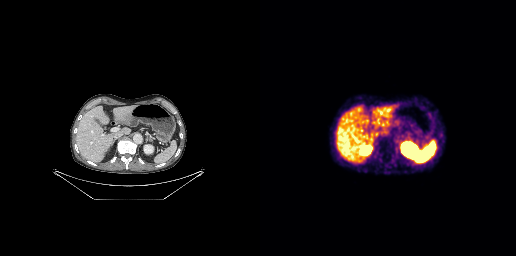
- Left: CT. Right: PSMA PET, same axial level, [68Ga]Ga-PSMA-11 tracer
- acquired on GE Discovery 690
- PET matrix 256×256, 2.7 mm in-plane voxel size
Findings: This slice has no annotated PSMA-avid lesion.